Two-panel axial: CT | PSMA PET, 68Ga tracer.
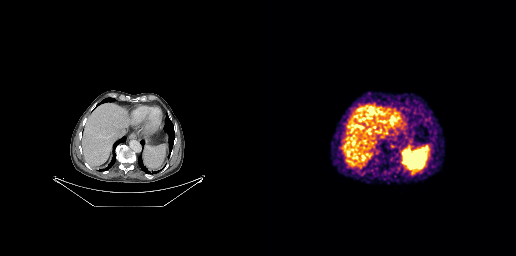
Negative for PSMA-avid disease on this slice.